- Paired axial CT (left) and PSMA PET (right), 68Ga tracer
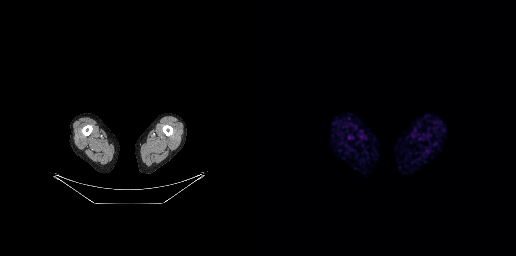
Findings: No tumor lesions annotated on this slice.